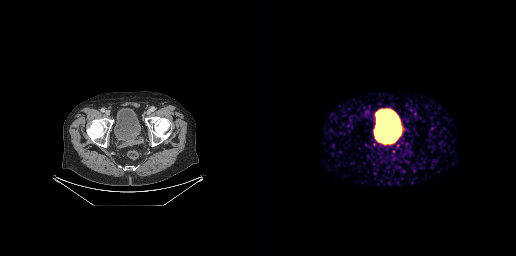
Paired axial CT (left) and PSMA PET (right), [68Ga]Ga-PSMA-11 tracer. Slice position z = -896 mm. PET matrix 256×256, 2.7 mm in-plane voxel size. Coordinates are pixels of the whole 516×256 image, on the PET (right) panel. PSMA-avid tumor lesion bounding box (x0,y0,x1,y1): [385,133,394,142]. Small PSMA-avid focus (2 to 4 PET voxels across) near (center x, center y): (379, 138).